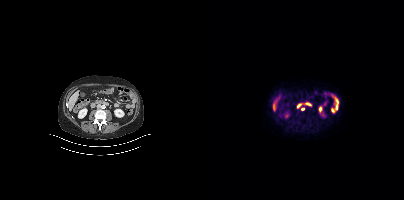
Left: CT. Right: PSMA PET, same axial level, [18F]PSMA-1007 tracer. PET matrix 200×200, 4.1 mm in-plane voxel size. Coordinates are pixels of the whole 404×200 image, on the PET (right) panel. Small PSMA-avid focus (2 to 4 PET voxels across) near (center x, center y): (302, 108).